Two-panel axial: CT | PSMA PET, [18F]PSMA-1007 tracer.
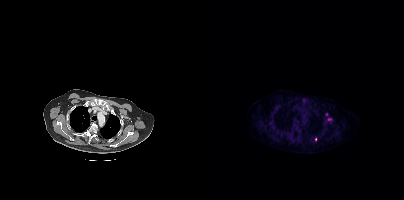
Coordinates are pixels of the whole 404×200 image, on the PET (right) panel. Small PSMA-avid focus (2 to 4 PET voxels across) near (center x, center y): (315, 139).